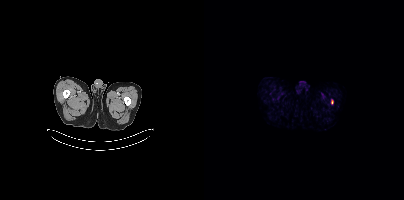
Coordinates are pixels of the whole 404×200 image, on the PET (right) panel. Small PSMA-avid focus (2 to 4 PET voxels across) near (center x, center y): (332, 101).